- Paired axial CT (left) and PSMA PET (right), [18F]PSMA-1007 tracer
- acquired on Siemens Biograph mCT Flow 20
- slice position z = -880 mm
- PET matrix 200×200, 4.1 mm in-plane voxel size
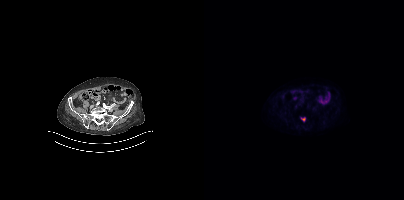
Findings: Coordinates are pixels of the whole 404×200 image, on the PET (right) panel. PSMA-avid tumor lesion bounding box (x1, y1, x2, y2): x1=301 y1=117 x2=305 y2=121.